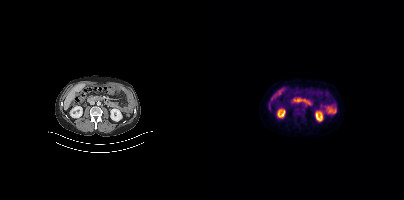
No PSMA-avid tumor lesions on this slice.